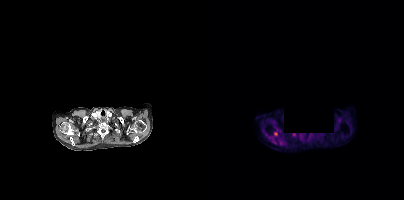
Coordinates are pixels of the whole 404×200 image, on the PET (right) panel. Small PSMA-avid foci (2 to 4 PET voxels across) near (center x, center y): (275, 133) / (294, 134). Privacy masking, with the pixels inside a rectangle set to black. Left: CT. Right: PSMA PET, same axial level, [18F]PSMA-1007 tracer. Slice position z = 106 mm.